Two-panel axial: CT | PSMA PET, 68Ga tracer. Acquired on GE Discovery 690. PET matrix 256×256, 2.7 mm in-plane voxel size.
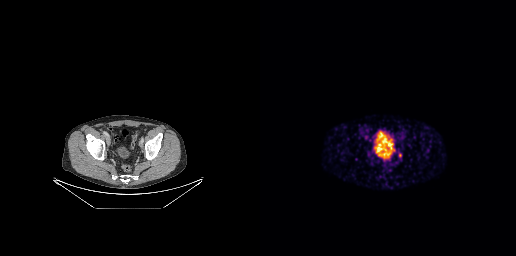
Only PSMA-avid lesion pieces thinner than 2 PET voxels on this slice (not listed).